Technique: Two-panel axial: CT | PSMA PET, [18F]PSMA-1007 tracer. PET matrix 256×256, 2.7 mm in-plane voxel size.
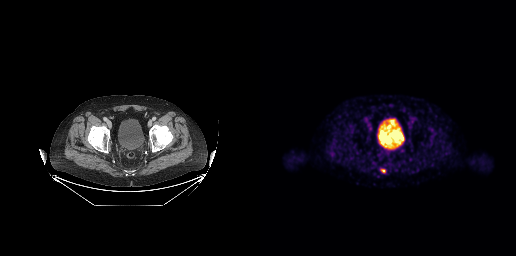
Findings: Coordinates are pixels of the whole 516×256 image, on the PET (right) panel. PSMA-avid tumor lesion bounding box (x0,y0,x1,y1): [381,169,385,172].